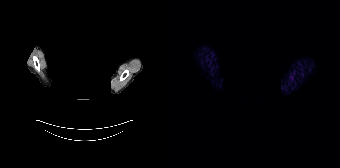
{"modality":"PSMA PET/CT","view":"axial","tracer":"[68Ga]Ga-PSMA-11","image_size":[340,168],"boxes_on":"pet_panel","coord_format":"x0,y0,x1,y1","psma_avid_lesions":false,"redaction":"privacy mask over head"}